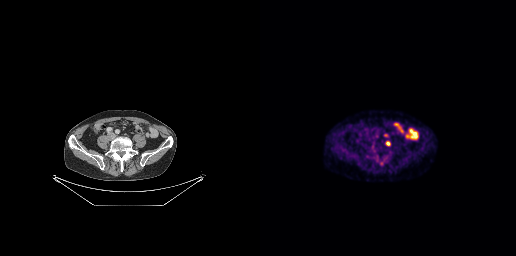
{"modality":"PSMA PET/CT","view":"axial","tracer":"18F-PSMA","image_size":[516,256],"boxes_on":"pet_panel","coord_format":"x0,y0,x1,y1","lesion_bboxes":[[384,133,388,137],[386,141,390,145]]}